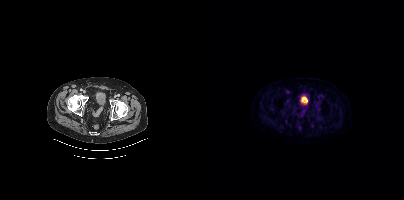
No tumor lesions annotated on this slice.